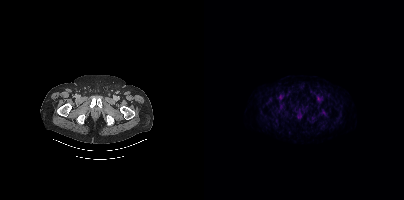
{"modality":"PSMA PET/CT","view":"axial","tracer":"[18F]PSMA-1007","image_size":[404,200],"boxes_on":"pet_panel","coord_format":"x0,y0,x1,y1","psma_avid_lesions":false}